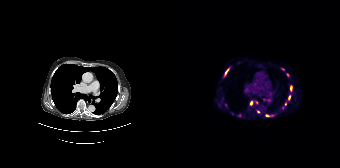
Coordinates are pixels of the whole 340×168 image, on the PET (right) panel. (showing 9 of 12 foci) PSMA-avid tumor lesion bounding boxes (x0, y0)-(x1, y1): (250, 101)-(252, 105) | (225, 69)-(228, 74) | (288, 96)-(290, 100) | (290, 86)-(291, 90). Small PSMA-avid foci (2 to 4 PET voxels across) near (center x, center y): (267, 115) | (285, 104) | (258, 111) | (256, 102) | (239, 115).
modality: PSMA PET/CT | tracer: [68Ga]Ga-PSMA-11 | view: axial